- Left: CT. Right: PSMA PET, same axial level, [18F]PSMA-1007 tracer
- acquired on Siemens Biograph mCT Flow 20
- slice position z = -1451 mm
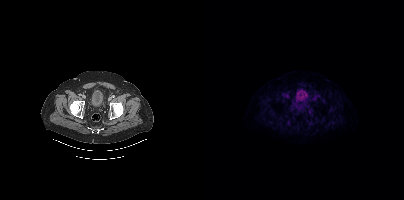
Findings: No tumor lesions annotated on this slice.